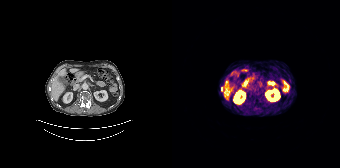
Coordinates are pixels of the whole 340×168 image, on the PET (right) panel. Small PSMA-avid focus (2 to 4 PET voxels across) near (center x, center y): (221, 88).